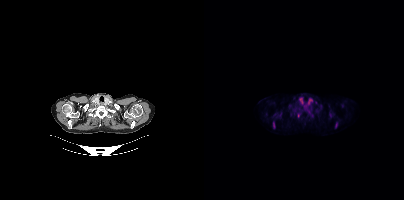
Technique: Two-panel axial: CT | PSMA PET, 18F tracer. acquired on Siemens Biograph mCT Flow 20. slice position z = -271 mm.
Findings: Coordinates are pixels of the whole 404×200 image, on the PET (right) panel. (showing 3 of 4 foci) PSMA-avid tumor lesion bounding boxes (x0,y0,x1,y1): [335,122,337,128], [273,122,275,128]. Small PSMA-avid focus (2 to 4 PET voxels across) near (center x, center y): (298, 114).